Two-panel axial: CT | PSMA PET, [68Ga]Ga-PSMA-11 tracer. Acquired on Siemens Biograph 64-4R TruePoint. PET matrix 168×168, 4.1 mm in-plane voxel size.
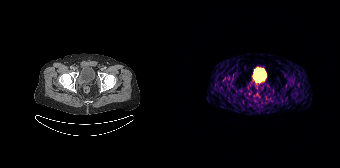
No PSMA-avid tumor lesions on this slice.